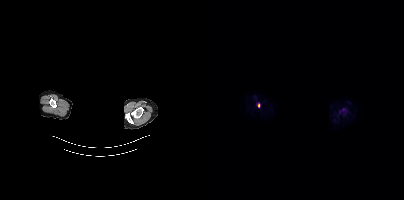
deidentification: facial region redacted | modality: PSMA PET/CT | tracer: 18F-PSMA | view: axial
Coordinates are pixels of the whole 404×200 image, on the PET (right) panel. PSMA-avid tumor lesion bounding box (x1, y1, x2, y2): x1=258 y1=103 x2=259 y2=107.